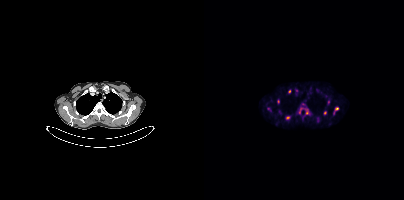
- Left: CT. Right: PSMA PET, same axial level, 18F-PSMA tracer
Findings: Coordinates are pixels of the whole 404×200 image, on the PET (right) panel. (showing 9 of 11 foci) PSMA-avid tumor lesion bounding boxes (x1, y1, x2, y2): x1=299 y1=107 x2=309 y2=114 | x1=333 y1=107 x2=338 y2=114 | x1=285 y1=116 x2=290 y2=119 | x1=288 y1=89 x2=291 y2=93 | x1=277 y1=99 x2=279 y2=103. Small PSMA-avid foci (2 to 4 PET voxels across) near (center x, center y): (325, 112) | (268, 109) | (328, 102) | (296, 90).